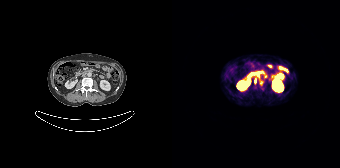
Findings: Coordinates are pixels of the whole 340×168 image, on the PET (right) panel. (showing 2 of 3 foci) Small PSMA-avid foci (2 to 4 PET voxels across) near (center x, center y): (261, 82) | (254, 81).
Technique: Two-panel axial: CT | PSMA PET, 68Ga-PSMA tracer. slice position z = -1154 mm. PET matrix 168×168, 4.1 mm in-plane voxel size.